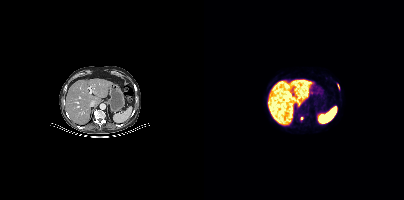
- Left: CT. Right: PSMA PET, same axial level, 18F-PSMA tracer
- slice position z = -633 mm
Findings: Coordinates are pixels of the whole 404×200 image, on the PET (right) panel. (showing 1 of 3 foci) Small PSMA-avid focus (2 to 4 PET voxels across) near (center x, center y): (302, 118).